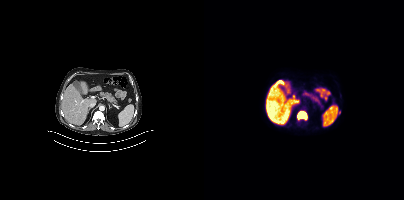
Coordinates are pixels of the whole 404×200 image, on the PET (right) panel. PSMA-avid tumor lesion bounding box (x0,y0,x1,y1): [297,110,307,120]. Small PSMA-avid focus (2 to 4 PET voxels across) near (center x, center y): (339, 112).
modality: PSMA PET/CT | tracer: 18F | view: axial